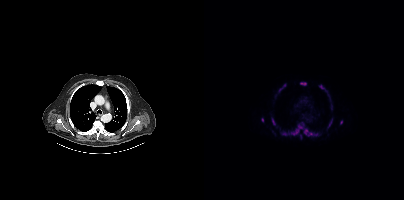
{"modality":"PSMA PET/CT","view":"axial","tracer":"18F-PSMA","image_size":[404,200],"boxes_on":"pet_panel","coord_format":"x0,y0,x1,y1","partial":true,"lesion_bboxes":[[282,122,307,135],[300,82,306,85],[320,85,327,91],[272,118,275,125],[328,119,332,127],[313,133,317,135],[300,134,301,138]],"small_foci_centers":[[262,119],[341,122],[284,85],[280,89],[328,95]]}